Paired axial CT (left) and PSMA PET (right), 68Ga tracer. Acquired on Siemens Biograph 64-4R TruePoint. Slice position z = -948 mm.
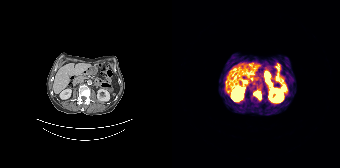
Coordinates are pixels of the whole 340×168 image, on the PET (right) panel. PSMA-avid tumor lesion bounding boxes:
| # | x0 | y0 | x1 | y1 |
|---|---|---|---|---|
| 1 | 254 | 89 | 261 | 99 |